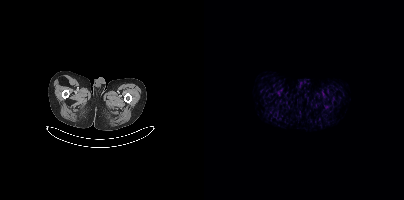
{"image_size":[404,200],"boxes_on":"pet_panel","coord_format":"x0,y0,x1,y1","psma_avid_lesions":false,"modality":"PSMA PET/CT","view":"axial","tracer":"18F-PSMA"}